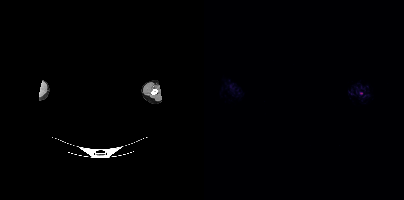
{"image_size":[404,200],"boxes_on":"pet_panel","coord_format":"x0,y0,x1,y1","partial":true,"lesion_bboxes":[],"modality":"PSMA PET/CT","view":"axial","tracer":"18F","de-identification":"head region blacked out before release"}